modality: PSMA PET/CT | tracer: [18F]PSMA-1007 | view: axial
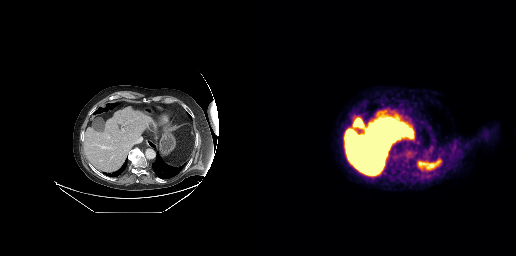
No PSMA-avid tumor lesions on this slice.